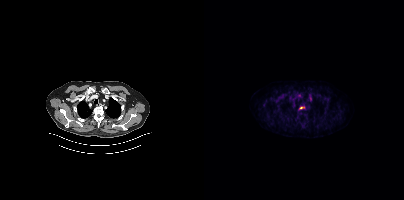
Paired axial CT (left) and PSMA PET (right), [18F]PSMA-1007 tracer. Slice 367 of 466. PET matrix 200×200, 4.1 mm in-plane voxel size.
Coordinates are pixels of the whole 404×200 image, on the PET (right) panel. PSMA-avid tumor lesion bounding boxes:
| # | x0 | y0 | x1 | y1 |
|---|---|---|---|---|
| 1 | 300 | 107 | 304 | 108 |